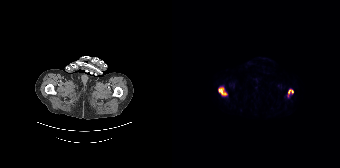
modality: PSMA PET/CT | tracer: 18F-PSMA | view: axial | PET matrix: 168×168
Coordinates are pixels of the whole 340×168 image, on the PET (right) panel. PSMA-avid tumor lesion bounding boxes (x0, y0)-(x1, y1): (218, 86)-(227, 96) | (288, 89)-(293, 93).